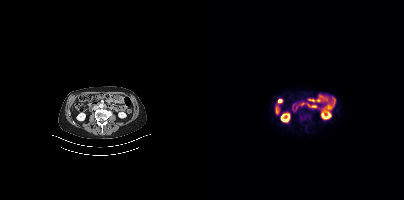
- Left: CT. Right: PSMA PET, same axial level, [18F]PSMA-1007 tracer
- slice position z = -609 mm
Findings: Negative for PSMA-avid disease on this slice.